Paired axial CT (left) and PSMA PET (right), 18F tracer. Slice position z = 34 mm. PET matrix 200×200, 4.1 mm in-plane voxel size.
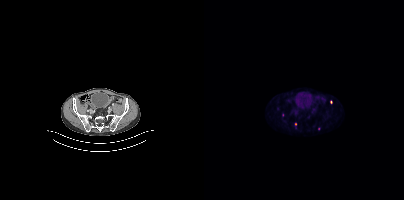
Coordinates are pixels of the whole 404×200 image, on the PET (right) panel. (showing 2 of 4 foci) Small PSMA-avid foci (2 to 4 PET voxels across) near (center x, center y): (295, 124); (318, 128).